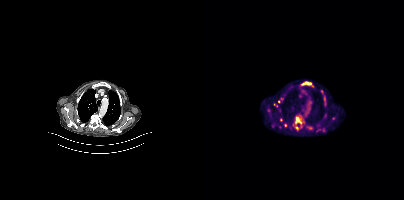
modality: PSMA PET/CT | tracer: [18F]PSMA-1007 | view: axial | PET matrix: 200×200
Coordinates are pixels of the whole 404×200 image, on the PET (right) panel. (showing 7 of 11 foci) PSMA-avid tumor lesion bounding boxes (x0, y0)-(x1, y1): (295, 115)-(304, 125); (302, 82)-(311, 85); (273, 103)-(278, 107); (319, 129)-(323, 131). Small PSMA-avid foci (2 to 4 PET voxels across) near (center x, center y): (281, 98); (268, 110); (281, 120).